Left: CT. Right: PSMA PET, same axial level, 68Ga-PSMA tracer. Acquired on Siemens Biograph mCT Flow 20. Slice 162 of 444.
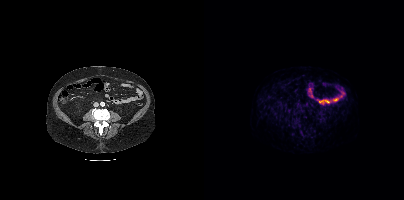
Negative for PSMA-avid disease on this slice.